Two-panel axial: CT | PSMA PET, 18F tracer. PET matrix 200×200, 4.1 mm in-plane voxel size.
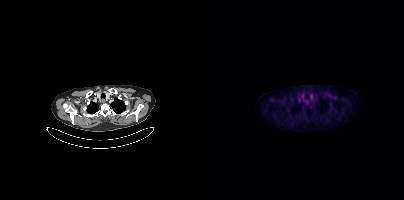
Negative for PSMA-avid disease on this slice.